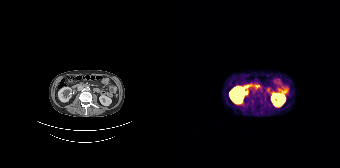
Paired axial CT (left) and PSMA PET (right), 68Ga-PSMA tracer. Acquired on Siemens Biograph 64-4R TruePoint. Slice position z = -624 mm. PET matrix 168×168, 4.1 mm in-plane voxel size. No PSMA-avid tumor lesions on this slice.